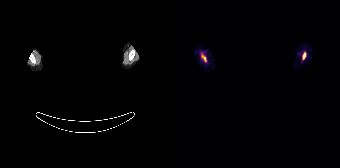
Paired axial CT (left) and PSMA PET (right), [68Ga]Ga-PSMA-11 tracer. De-identified by setting a box covering the face to black before release.
Coordinates are pixels of the whole 340×168 image, on the PET (right) panel. PSMA-avid tumor lesion bounding boxes:
| # | x0 | y0 | x1 | y1 |
|---|---|---|---|---|
| 1 | 201 | 53 | 206 | 61 |
| 2 | 302 | 52 | 306 | 59 |